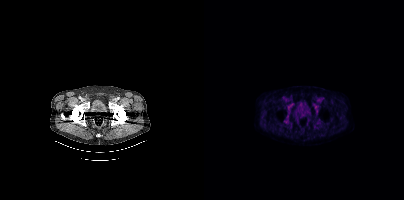
- Paired axial CT (left) and PSMA PET (right), 18F-PSMA tracer
- slice position z = -1481 mm
Findings: No PSMA-avid tumor lesions on this slice.